Paired axial CT (left) and PSMA PET (right), 68Ga tracer. Acquired on Siemens Biograph 64-4R TruePoint. Slice 124 of 165. PET matrix 168×168, 4.1 mm in-plane voxel size.
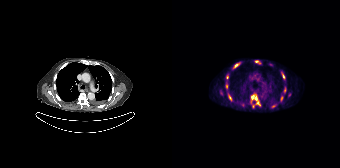
Coordinates are pixels of the whole 340×168 image, on the PET (right) panel. (showing 10 of 12 foci) PSMA-avid tumor lesion bounding boxes (x0, y0)-(x1, y1): (251, 94)-(260, 105) | (281, 71)-(285, 79) | (233, 63)-(239, 68) | (271, 104)-(276, 107) | (255, 60)-(260, 63) | (228, 95)-(231, 100) | (226, 84)-(227, 88) | (281, 96)-(282, 100) | (284, 88)-(285, 92). Small PSMA-avid focus (2 to 4 PET voxels across) near (center x, center y): (227, 77).